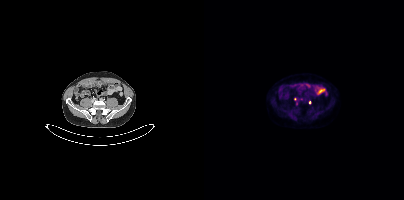
Coordinates are pixels of the whole 404×200 image, on the PET (right) panel. Small PSMA-avid foci (2 to 4 PET voxels across) near (center x, center y): (295, 99) / (309, 102).